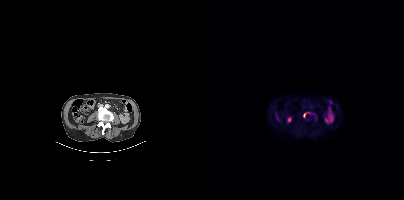
Only PSMA-avid lesion pieces thinner than 2 PET voxels on this slice (not listed).